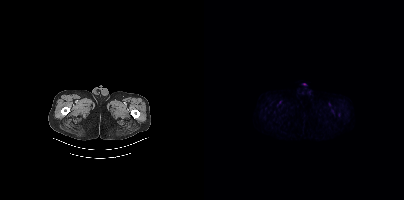
No PSMA-avid tumor lesions on this slice.